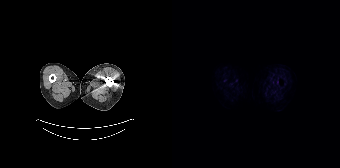
Paired axial CT (left) and PSMA PET (right), 18F-PSMA tracer. Slice position z = -1280 mm. Negative for PSMA-avid disease on this slice.